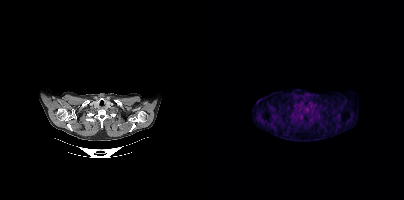
No PSMA-avid tumor lesions on this slice.
modality: PSMA PET/CT | tracer: [18F]PSMA-1007 | view: axial